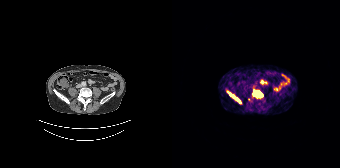
Technique: Left: CT. Right: PSMA PET, same axial level, 68Ga tracer. acquired on Siemens Biograph 64-4R TruePoint. slice 85 of 195. PET matrix 168×168, 4.1 mm in-plane voxel size.
Findings: Coordinates are pixels of the whole 340×168 image, on the PET (right) panel. PSMA-avid tumor lesion bounding boxes (x0, y0)-(x1, y1): (253, 90)-(263, 97) | (228, 92)-(235, 97) | (236, 99)-(240, 103).